Paired axial CT (left) and PSMA PET (right), 18F-PSMA tracer.
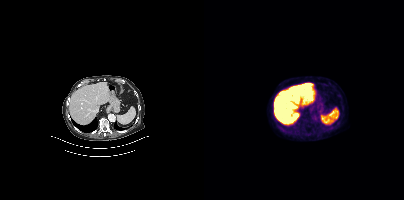
No PSMA-avid tumor lesions on this slice.